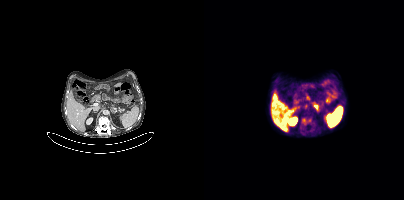
Two-panel axial: CT | PSMA PET, [18F]PSMA-1007 tracer. Acquired on Siemens Biograph mCT Flow 20.
Coordinates are pixels of the whole 404×200 image, on the PET (right) panel. PSMA-avid tumor lesion bounding boxes:
| # | x0 | y0 | x1 | y1 |
|---|---|---|---|---|
| 1 | 300 | 117 | 315 | 129 |